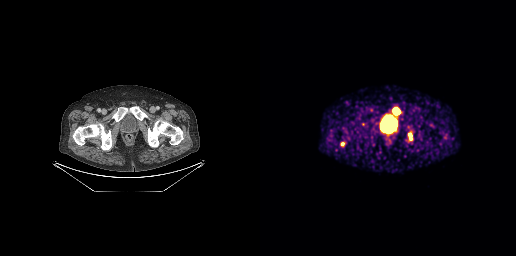
- Two-panel axial: CT | PSMA PET, 68Ga tracer
- acquired on GE Discovery 690
- slice position z = -969 mm
- PET matrix 256×256, 2.7 mm in-plane voxel size
Findings: Coordinates are pixels of the whole 516×256 image, on the PET (right) panel. PSMA-avid tumor lesion bounding boxes (x1, y1, x2, y2): x1=393 y1=108 x2=399 y2=114 / x1=408 y1=133 x2=412 y2=140. Small PSMA-avid focus (2 to 4 PET voxels across) near (center x, center y): (342, 144).